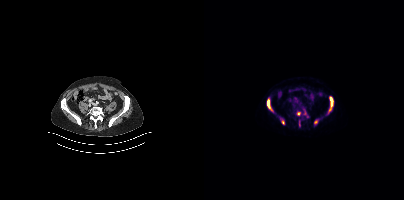
{"modality":"PSMA PET/CT","view":"axial","tracer":"[18F]PSMA-1007","image_size":[404,200],"boxes_on":"pet_panel","coord_format":"x0,y0,x1,y1","lesion_bboxes":[[329,96,333,110],[267,99,272,110]],"small_foci_centers":[[298,113],[283,122],[315,121]]}